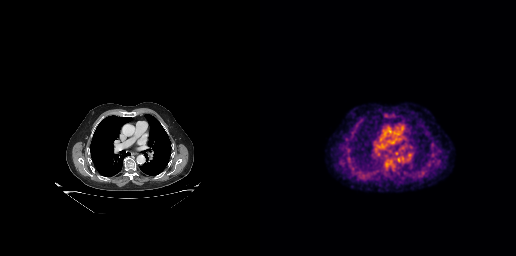
{"modality":"PSMA PET/CT","view":"axial","tracer":"[18F]PSMA-1007","image_size":[516,256],"boxes_on":"pet_panel","coord_format":"x0,y0,x1,y1","psma_avid_lesions":false}